Left: CT. Right: PSMA PET, same axial level, 18F tracer. Acquired on Siemens Biograph mCT Flow 20.
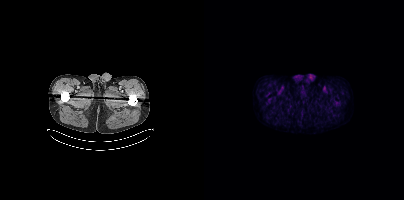
This slice has no annotated PSMA-avid lesion.